modality: PSMA PET/CT | tracer: 68Ga | view: axial | PET matrix: 168×168
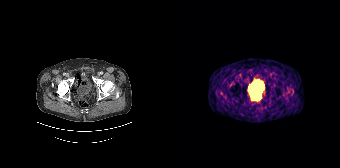
Coordinates are pixels of the whole 340×168 image, on the PET (right) panel. PSMA-avid tumor lesion bounding box (x1, y1, x2, y2): x1=255 y1=94 x2=260 y2=98.